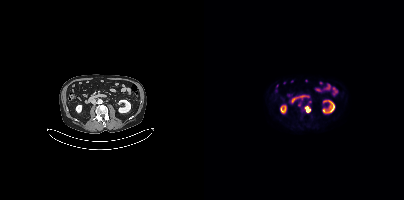
Coordinates are pixels of the whole 404×200 image, on the PET (right) panel. PSMA-avid tumor lesion bounding box (x0, y0)-(x1, y1): (305, 106)-(309, 108). Small PSMA-avid foci (2 to 4 PET voxels across) near (center x, center y): (299, 103) / (310, 101) / (308, 110).
modality: PSMA PET/CT | tracer: 18F | view: axial | PET matrix: 200×200